Technique: Left: CT. Right: PSMA PET, same axial level, [18F]PSMA-1007 tracer. slice 80 of 411.
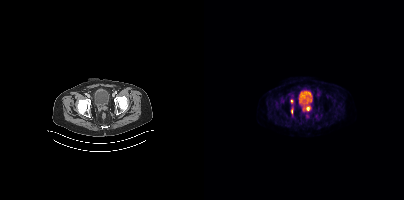
Findings: Coordinates are pixels of the whole 404×200 image, on the PET (right) panel. PSMA-avid tumor lesion bounding boxes (x1, y1, x2, y2): x1=302 y1=106 x2=310 y2=111 | x1=290 y1=99 x2=293 y2=103 | x1=291 y1=109 x2=292 y2=113.